- Two-panel axial: CT | PSMA PET, 68Ga tracer
- acquired on Siemens Biograph 64-4R TruePoint
- slice position z = -1048 mm
- PET matrix 168×168, 4.1 mm in-plane voxel size
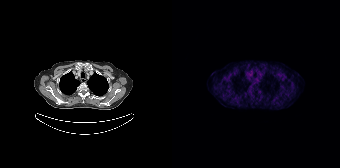
Findings: No tumor lesions annotated on this slice.